Two-panel axial: CT | PSMA PET, 18F-PSMA tracer. Slice position z = -876 mm.
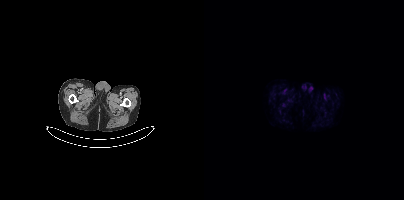
No tumor lesions annotated on this slice.